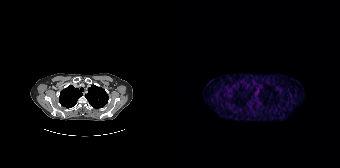
Only PSMA-avid lesion pieces thinner than 2 PET voxels on this slice (not listed).